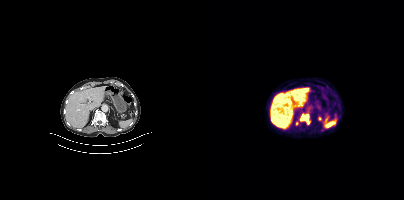
{"modality":"PSMA PET/CT","view":"axial","tracer":"18F","image_size":[404,200],"boxes_on":"pet_panel","coord_format":"x0,y0,x1,y1","lesion_bboxes":[[300,114,309,123]],"small_foci_centers":[[297,123]]}